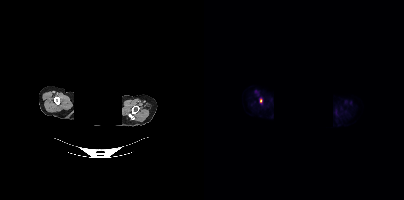
- the face region was removed for patient privacy by blanking a rectangle over the head
- Left: CT. Right: PSMA PET, same axial level, 18F-PSMA tracer
- acquired on Siemens Biograph mCT Flow 20
- slice position z = -218 mm
- PET matrix 200×200, 4.1 mm in-plane voxel size
Findings: Coordinates are pixels of the whole 404×200 image, on the PET (right) panel. Small PSMA-avid focus (2 to 4 PET voxels across) near (center x, center y): (261, 100).